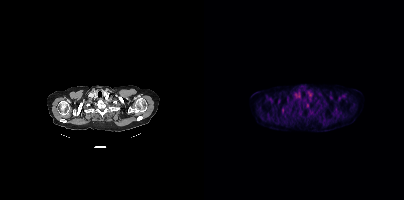
{"modality":"PSMA PET/CT","view":"axial","tracer":"18F-PSMA","image_size":[404,200],"boxes_on":"pet_panel","coord_format":"x0,y0,x1,y1","partial":true,"lesion_bboxes":[]}